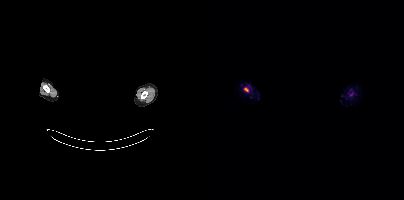
Coordinates are pixels of the whole 404×200 image, on the PET (right) panel. PSMA-avid tumor lesion bounding boxes:
| # | x0 | y0 | x1 | y1 |
|---|---|---|---|---|
| 1 | 244 | 88 | 248 | 91 |
Privacy masking over the head, with the pixels inside a rectangle set to black. Two-panel axial: CT | PSMA PET, 18F tracer. Slice position z = -288 mm. PET matrix 200×200, 4.1 mm in-plane voxel size.